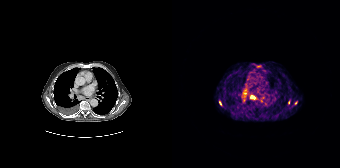
Left: CT. Right: PSMA PET, same axial level, 68Ga-PSMA tracer. Acquired on Siemens Biograph 64-4R TruePoint. Slice 142 of 195. PET matrix 168×168, 4.1 mm in-plane voxel size.
Coordinates are pixels of the whole 340×168 image, on the PET (right) panel. PSMA-avid tumor lesion bounding boxes:
| # | x0 | y0 | x1 | y1 |
|---|---|---|---|---|
| 1 | 250 | 95 | 255 | 99 |
Small PSMA-avid foci (2 to 4 PET voxels across) near (center x, center y): (288, 102); (220, 103); (295, 103).